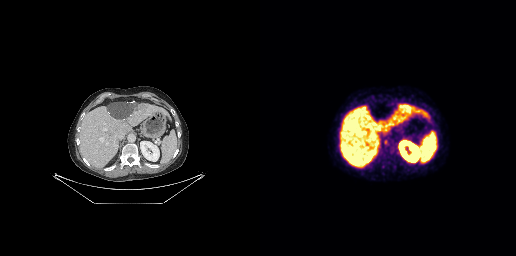
Coordinates are pixels of the whole 516×256 image, on the PET (right) panel. Small PSMA-avid focus (2 to 4 PET voxels across) near (center x, center y): (385, 142).